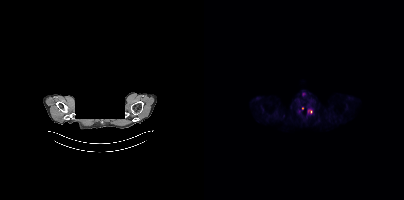
Findings: Coordinates are pixels of the whole 404×200 image, on the PET (right) panel. (showing 1 of 2 foci) PSMA-avid tumor lesion bounding box (x0,y0,x1,y1): [308,109,311,113].
- an anonymization step blacked out a rectangle over the head in this scan
- Left: CT. Right: PSMA PET, same axial level, 18F tracer